Technique: Left: CT. Right: PSMA PET, same axial level, 18F tracer.
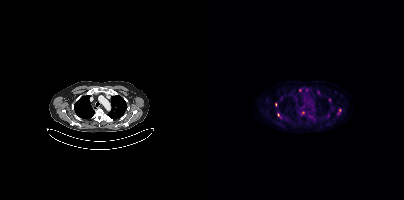
Findings: Coordinates are pixels of the whole 404×200 image, on the PET (right) panel. (showing 5 of 6 foci) Small PSMA-avid foci (2 to 4 PET voxels across) near (center x, center y): (303, 112) / (278, 115) / (329, 100) / (339, 110) / (275, 104).